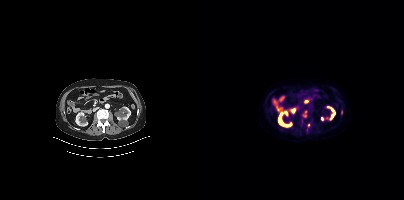
Coordinates are pixels of the whole 404×200 image, on the PET (right) panel. PSMA-avid tumor lesion bounding boxes (partial; 2 more foci not listed):
| # | x0 | y0 | x1 | y1 |
|---|---|---|---|---|
| 1 | 303 | 110 | 307 | 117 |
Small PSMA-avid foci (2 to 4 PET voxels across) near (center x, center y): (308, 125); (341, 112).
Left: CT. Right: PSMA PET, same axial level, 18F tracer.